Technique: Left: CT. Right: PSMA PET, same axial level, [18F]PSMA-1007 tracer. slice position z = -1370 mm.
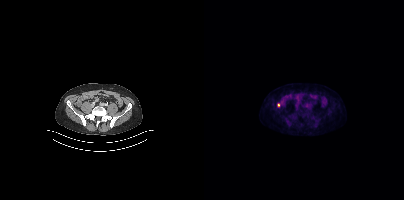
Findings: Coordinates are pixels of the whole 404×200 image, on the PET (right) panel. Small PSMA-avid focus (2 to 4 PET voxels across) near (center x, center y): (278, 105).